modality: PSMA PET/CT | tracer: [68Ga]Ga-PSMA-11 | view: axial | PET matrix: 200×200
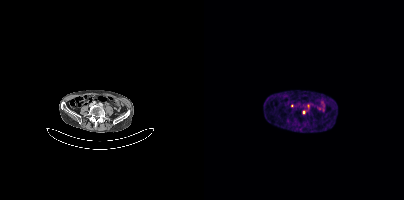
Coordinates are pixels of the whole 404×200 image, on the PET (right) panel. Small PSMA-avid focus (2 to 4 PET voxels across) near (center x, center y): (304, 112).